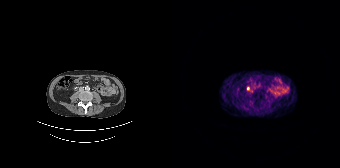
modality: PSMA PET/CT | tracer: 68Ga-PSMA | view: axial | PET matrix: 168×168
Coordinates are pixels of the whole 340×168 image, on the PET (right) panel. (showing 1 of 2 foci) Small PSMA-avid focus (2 to 4 PET voxels across) near (center x, center y): (248, 88).